- Left: CT. Right: PSMA PET, same axial level, [18F]PSMA-1007 tracer
- PET matrix 200×200, 4.1 mm in-plane voxel size
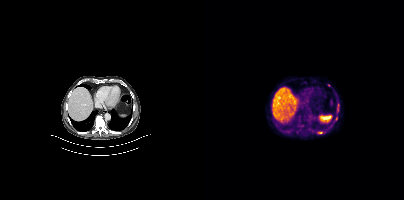
Findings: Coordinates are pixels of the whole 404×200 image, on the PET (right) panel. (showing 1 of 3 foci) PSMA-avid tumor lesion bounding box (x0, y0)-(x1, y1): (318, 132)-(322, 133).